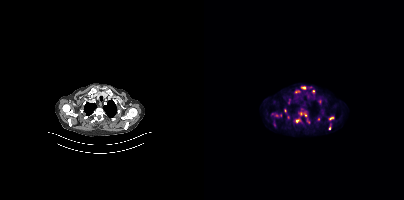
{"modality":"PSMA PET/CT","view":"axial","tracer":"18F-PSMA","image_size":[404,200],"boxes_on":"pet_panel","coord_format":"x0,y0,x1,y1","partial":true,"lesion_bboxes":[[294,109,310,123],[273,118,276,127],[276,113,282,117],[301,86,305,89],[329,117,333,119],[295,91,299,92]],"small_foci_centers":[[313,91],[285,110],[329,128],[289,101]]}